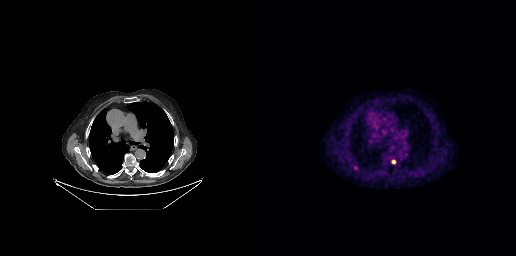
Coordinates are pixels of the whole 516×256 image, on the PET (right) panel. PSMA-avid tumor lesion bounding box (x1, y1, x2, y2): x1=391 y1=160 x2=395 y2=163.